modality: PSMA PET/CT | tracer: [18F]PSMA-1007 | view: axial
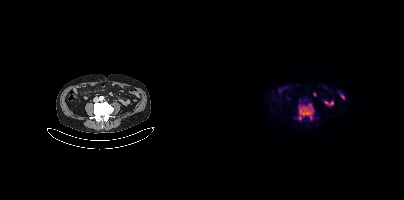
Coordinates are pixels of the whole 404×200 image, on the PET (right) panel. PSMA-avid tumor lesion bounding box (x1, y1, x2, y2): x1=298 y1=104 x2=313 y2=119.